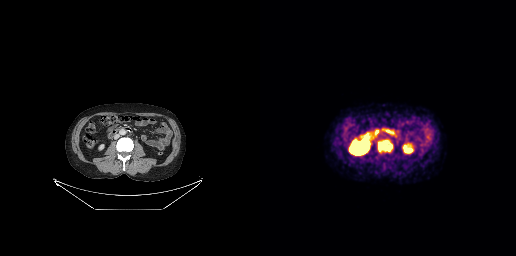
modality: PSMA PET/CT | tracer: [18F]PSMA-1007 | view: axial | PET matrix: 256×256
Coordinates are pixels of the whole 516×256 image, on the PET (right) panel. PSMA-avid tumor lesion bounding box (x1, y1, x2, y2): x1=378 y1=140 x2=392 y2=152.